Two-panel axial: CT | PSMA PET, 18F tracer. Slice 43 of 263. PET matrix 256×256, 2.7 mm in-plane voxel size.
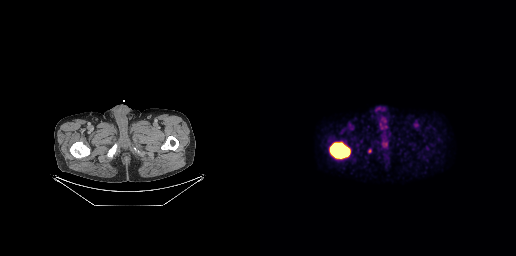
Coordinates are pixels of the whole 516×256 image, on the PET (right) panel. PSMA-avid tumor lesion bounding box (x1, y1, x2, y2): x1=329 y1=141 x2=350 y2=159.